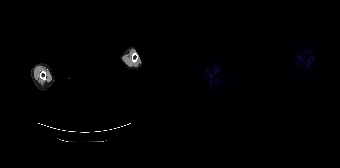
{"modality":"PSMA PET/CT","view":"axial","tracer":"68Ga-PSMA","image_size":[340,168],"boxes_on":"pet_panel","coord_format":"x0,y0,x1,y1","de-identification":"facial region redacted","psma_avid_lesions":false}